modality: PSMA PET/CT | tracer: 68Ga-PSMA | view: axial | PET matrix: 200×200
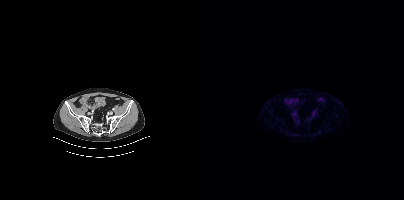
This slice has no annotated PSMA-avid lesion.